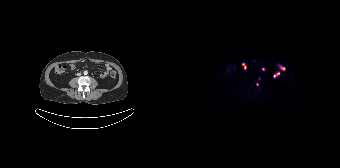
Coordinates are pixels of the whole 340×168 image, on the PET (right) panel. Small PSMA-avid focus (2 to 4 PET voxels across) near (center x, center y): (257, 84).